modality: PSMA PET/CT | tracer: [18F]PSMA-1007 | view: axial | PET matrix: 200×200
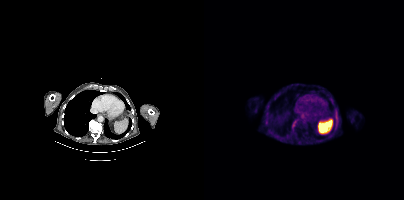
Only PSMA-avid lesion pieces thinner than 2 PET voxels on this slice (not listed).